- Paired axial CT (left) and PSMA PET (right), [18F]PSMA-1007 tracer
- slice position z = -1206 mm
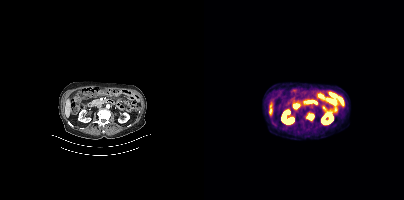
Findings: Coordinates are pixels of the whole 404×200 image, on the PET (right) panel. PSMA-avid tumor lesion bounding box (x0,y0,x1,y1): [308,115,313,119].